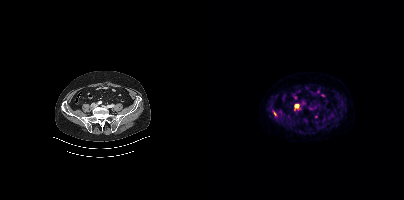
Findings: Coordinates are pixels of the whole 404×200 image, on the PET (right) panel. (showing 1 of 2 foci) Small PSMA-avid focus (2 to 4 PET voxels across) near (center x, center y): (296, 105).
- Left: CT. Right: PSMA PET, same axial level, [18F]PSMA-1007 tracer